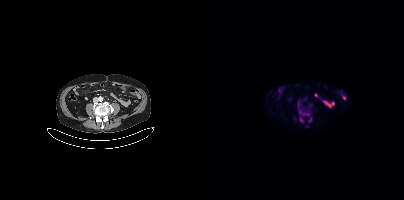
Findings: Only PSMA-avid lesion pieces thinner than 2 PET voxels on this slice (not listed).
- Two-panel axial: CT | PSMA PET, [18F]PSMA-1007 tracer
- slice position z = -854 mm
- PET matrix 200×200, 4.1 mm in-plane voxel size